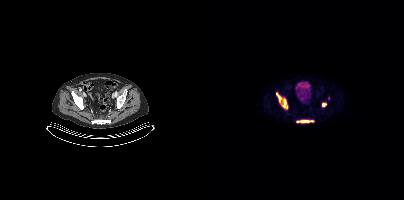
{"modality":"PSMA PET/CT","view":"axial","tracer":"18F-PSMA","image_size":[404,200],"boxes_on":"pet_panel","coord_format":"x0,y0,x1,y1","lesion_bboxes":[[276,93,287,108],[297,120,313,122],[322,103,326,106]]}